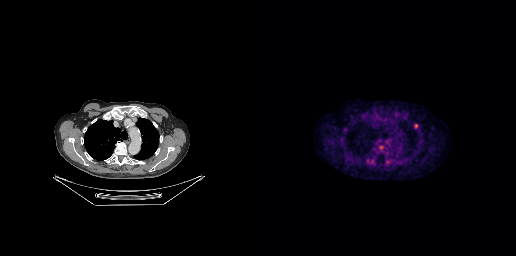
Coordinates are pixels of the whole 516×256 image, on the PET (right) panel. PSMA-avid tumor lesion bounding boxes (x0,y0,x1,y1): [379,145,383,150] [414,124,417,128]. Small PSMA-avid focus (2 to 4 PET voxels across) near (center x, center y): (387, 161).